Head region blanked for anonymization (face removed).
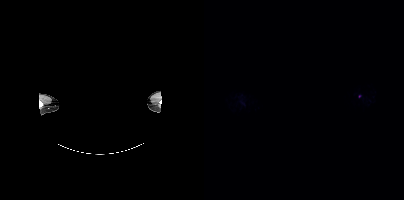
Coordinates are pixels of the whole 404×200 image, on the PET (right) panel. (showing 2 of 3 foci) Small PSMA-avid foci (2 to 4 PET voxels across) near (center x, center y): (359, 96), (241, 102).